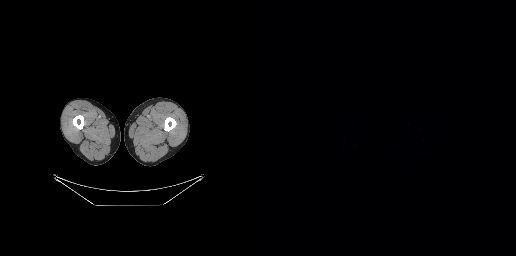
modality: PSMA PET/CT | tracer: 18F | view: axial
This slice has no annotated PSMA-avid lesion.